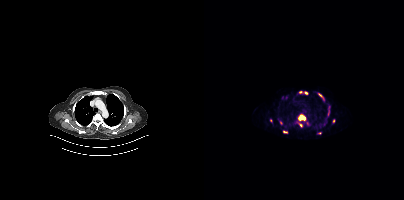
modality: PSMA PET/CT | tracer: [68Ga]Ga-PSMA-11 | view: axial | PET matrix: 200×200
Coordinates are pixels of the whole 404×200 image, on the PET (right) panel. (showing 10 of 14 foci) PSMA-avid tumor lesion bounding boxes (x0,y0,x1,y1): [298,115,305,120]; [318,93,324,100]; [305,120,309,124]; [328,107,329,111]. Small PSMA-avid foci (2 to 4 PET voxels across) near (center x, center y): (280, 122); (300, 124); (333, 120); (319, 133); (284, 131); (306, 92).